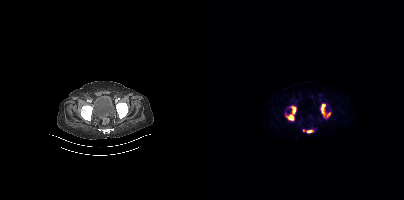
This slice has no annotated PSMA-avid lesion.
modality: PSMA PET/CT | tracer: 68Ga-PSMA | view: axial